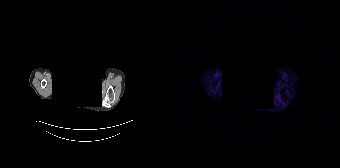
- de-identified by setting a box covering the face to black before release
- Left: CT. Right: PSMA PET, same axial level, 68Ga tracer
- slice 177 of 195
- PET matrix 168×168, 4.1 mm in-plane voxel size
Findings: This slice has no annotated PSMA-avid lesion.